Paired axial CT (left) and PSMA PET (right), 18F-PSMA tracer. Acquired on Siemens Biograph mCT Flow 20. Slice 46 of 405. PET matrix 200×200, 4.1 mm in-plane voxel size.
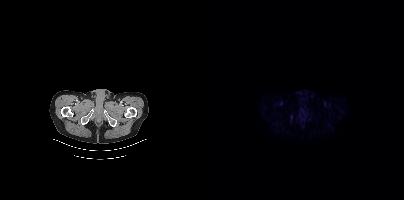
Coordinates are pixels of the whole 404×200 image, on the PET (right) panel. PSMA-avid tumor lesion bounding boxes:
| # | x0 | y0 | x1 | y1 |
|---|---|---|---|---|
| 1 | 291 | 115 | 292 | 119 |